Paired axial CT (left) and PSMA PET (right), 18F-PSMA tracer. Slice position z = -842 mm. PET matrix 200×200, 4.1 mm in-plane voxel size.
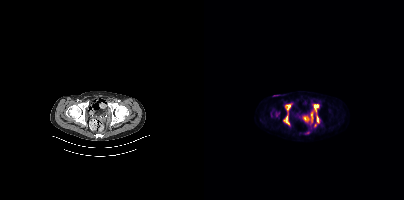
Coordinates are pixels of the whole 404×200 image, on the PET (right) panel. PSMA-avid tumor lesion bounding boxes (partial; 2 more foci not listed):
| # | x0 | y0 | x1 | y1 |
|---|---|---|---|---|
| 1 | 283 | 106 | 289 | 124 |
| 2 | 314 | 104 | 318 | 111 |
| 3 | 287 | 104 | 290 | 108 |
| 4 | 317 | 116 | 318 | 122 |
Small PSMA-avid focus (2 to 4 PET voxels across) near (center x, center y): (305, 118).